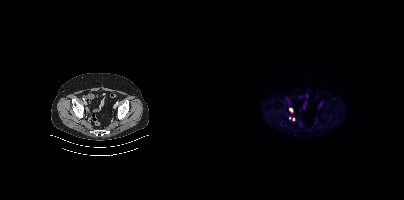
Coordinates are pixels of the whole 404×200 image, on the PET (right) panel. PSMA-avid tumor lesion bounding box (x0, y0)-(x1, y1): (289, 108)-(293, 112). Small PSMA-avid foci (2 to 4 PET voxels across) near (center x, center y): (293, 119); (289, 118).